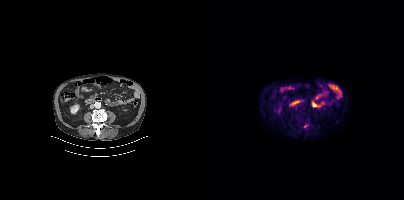
Only PSMA-avid lesion pieces thinner than 2 PET voxels on this slice (not listed). Left: CT. Right: PSMA PET, same axial level, 18F-PSMA tracer. Slice position z = -1338 mm. PET matrix 200×200, 4.1 mm in-plane voxel size.